Two-panel axial: CT | PSMA PET, 18F tracer. Slice position z = -195 mm. PET matrix 200×200, 4.1 mm in-plane voxel size. De-identified by setting a box covering the face to black before release.
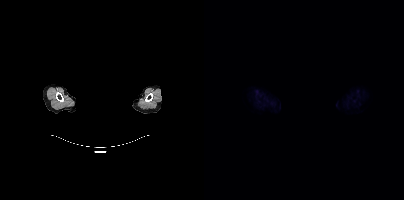
Negative for PSMA-avid disease on this slice.